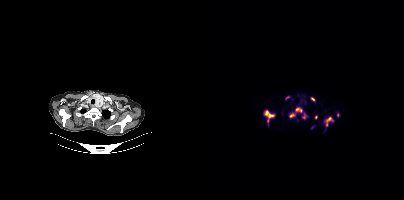
modality: PSMA PET/CT | tracer: 18F-PSMA | view: axial
Coordinates are pixels of the whole 404×200 image, on the PET (right) panel. (showing 8 of 9 foci) PSMA-avid tumor lesion bounding boxes (x0,y0,x1,y1): [263,109,275,125], [289,107,302,117], [325,116,333,126], [302,113,306,119], [285,96,289,99]. Small PSMA-avid foci (2 to 4 PET voxels across) near (center x, center y): (312, 98), (316, 117), (337, 114).